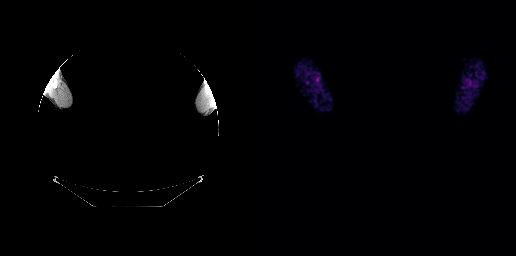
Facial anatomy redacted by setting a rectangular region of the head to black. Left: CT. Right: PSMA PET, same axial level, [68Ga]Ga-PSMA-11 tracer. Acquired on GE Discovery 690. No tumor lesions annotated on this slice.